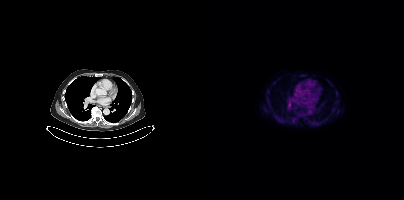
modality: PSMA PET/CT | tracer: 18F | view: axial | PET matrix: 200×200
Coordinates are pixels of the whole 404×200 image, on the PET (right) panel. PSMA-avid tumor lesion bounding box (x0, y0)-(x1, y1): (288, 102)-(290, 106).